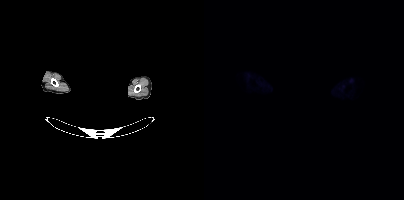
Findings: No PSMA-avid tumor lesions on this slice.
- any black rectangle over the head is a privacy mask, not anatomy
- Two-panel axial: CT | PSMA PET, 18F-PSMA tracer
- PET matrix 200×200, 4.1 mm in-plane voxel size